Head region blanked for anonymization (face removed).
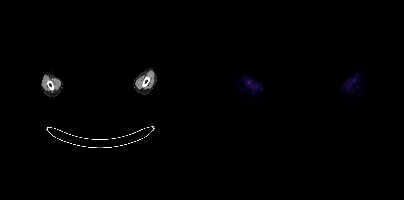
No PSMA-avid tumor lesions on this slice.